- Left: CT. Right: PSMA PET, same axial level, 18F-PSMA tracer
- slice 214 of 401
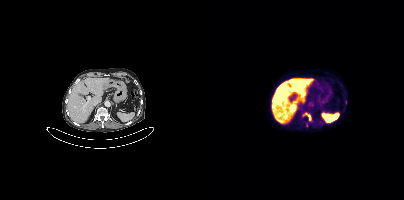
Findings: Coordinates are pixels of the whole 404×200 image, on the PET (right) panel. PSMA-avid tumor lesion bounding box (x0, y0)-(x1, y1): (304, 113)-(311, 120).